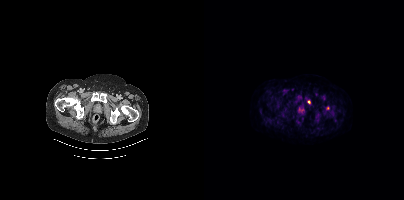
Coordinates are pixels of the whole 404×200 image, on the PET (right) panel. Small PSMA-avid foci (2 to 4 PET voxels across) near (center x, center y): (308, 101) (328, 108).